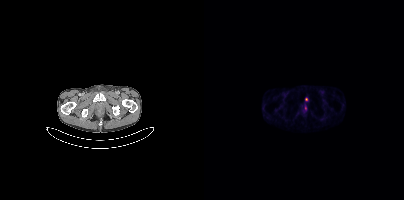
- Two-panel axial: CT | PSMA PET, 68Ga tracer
- slice position z = -1696 mm
- PET matrix 200×200, 4.1 mm in-plane voxel size
Findings: Coordinates are pixels of the whole 404×200 image, on the PET (right) panel. (showing 1 of 2 foci) Small PSMA-avid focus (2 to 4 PET voxels across) near (center x, center y): (306, 99).